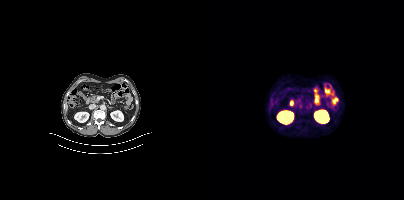
{"modality":"PSMA PET/CT","view":"axial","tracer":"68Ga","image_size":[404,200],"boxes_on":"pet_panel","coord_format":"x0,y0,x1,y1","psma_avid_lesions":false}